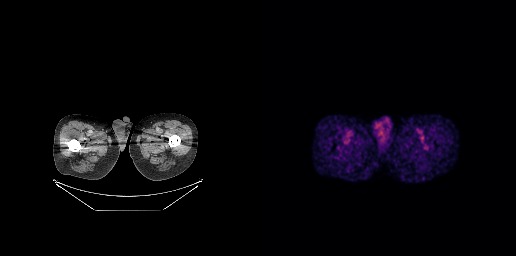
Two-panel axial: CT | PSMA PET, 18F-PSMA tracer. Slice position z = -827 mm. PET matrix 256×256, 2.7 mm in-plane voxel size. This slice has no annotated PSMA-avid lesion.